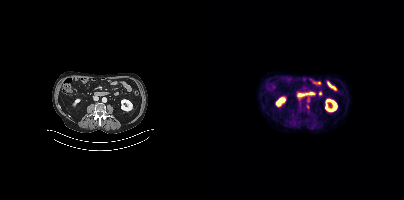
{"modality":"PSMA PET/CT","view":"axial","tracer":"18F-PSMA","image_size":[404,200],"boxes_on":"pet_panel","coord_format":"x0,y0,x1,y1","lesion_bboxes":[],"small_foci_centers":[[307,106]]}